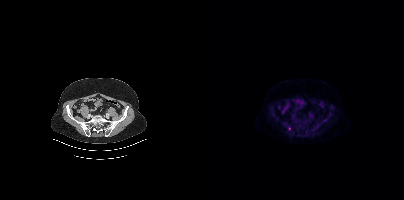
Left: CT. Right: PSMA PET, same axial level, [18F]PSMA-1007 tracer. PET matrix 200×200, 4.1 mm in-plane voxel size. Only PSMA-avid lesion pieces thinner than 2 PET voxels on this slice (not listed).